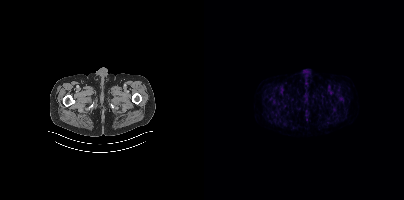
Two-panel axial: CT | PSMA PET, [18F]PSMA-1007 tracer. Slice position z = -920 mm. No tumor lesions annotated on this slice.